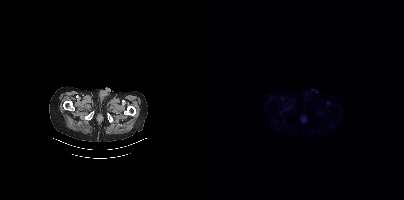
modality: PSMA PET/CT | tracer: 18F-PSMA | view: axial | PET matrix: 200×200
No tumor lesions annotated on this slice.